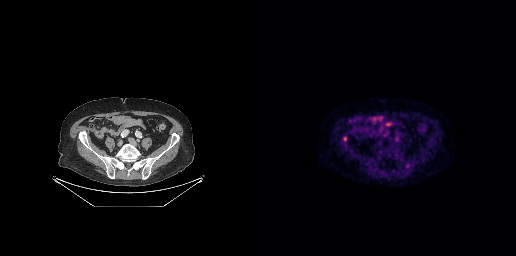
{"image_size":[516,256],"boxes_on":"pet_panel","coord_format":"x0,y0,x1,y1","lesion_bboxes":[[343,136,347,140]],"small_foci_centers":[[407,164]],"modality":"PSMA PET/CT","view":"axial","tracer":"18F"}